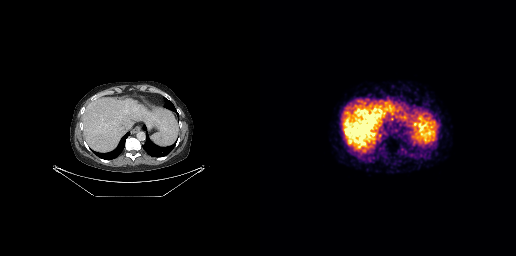
- Paired axial CT (left) and PSMA PET (right), [68Ga]Ga-PSMA-11 tracer
- slice position z = -516 mm
Findings: No PSMA-avid tumor lesions on this slice.